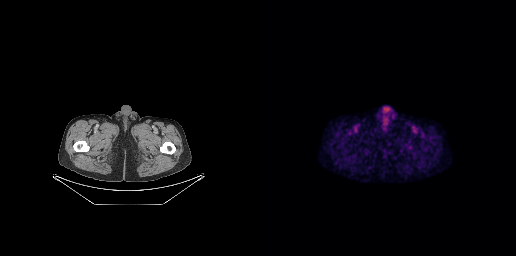
{"modality":"PSMA PET/CT","view":"axial","tracer":"18F-PSMA","image_size":[516,256],"boxes_on":"pet_panel","coord_format":"x0,y0,x1,y1","psma_avid_lesions":false}